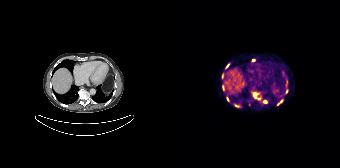
{"modality":"PSMA PET/CT","view":"axial","tracer":"68Ga-PSMA","image_size":[340,168],"boxes_on":"pet_panel","coord_format":"x0,y0,x1,y1","partial":true,"lesion_bboxes":[[277,100,282,105]],"small_foci_centers":[[253,60],[227,98],[265,101],[286,91],[236,105],[227,66]]}